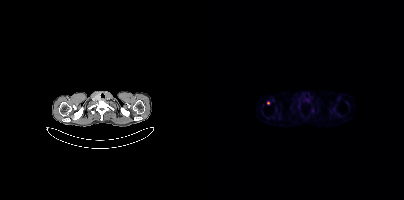
Left: CT. Right: PSMA PET, same axial level, [68Ga]Ga-PSMA-11 tracer. PET matrix 200×200, 4.1 mm in-plane voxel size. Coordinates are pixels of the whole 404×200 image, on the PET (right) panel. Small PSMA-avid focus (2 to 4 PET voxels across) near (center x, center y): (268, 103).